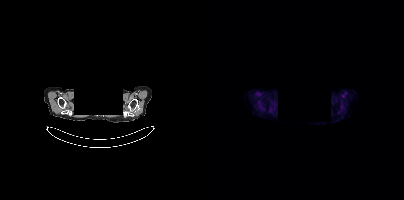
No PSMA-avid tumor lesions on this slice. Two-panel axial: CT | PSMA PET, 18F-PSMA tracer. Acquired on Siemens Biograph mCT Flow 20. PET matrix 200×200, 4.1 mm in-plane voxel size. Facial anatomy redacted by setting a rectangular region of the head to black.